Paired axial CT (left) and PSMA PET (right), [18F]PSMA-1007 tracer. Acquired on Siemens Biograph mCT Flow 20.
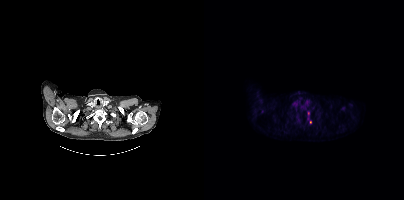
Coordinates are pixels of the whole 404×200 image, on the PET (right) panel. (showing 1 of 2 foci) Small PSMA-avid focus (2 to 4 PET voxels across) near (center x, center y): (310, 122).